modality: PSMA PET/CT | tracer: [18F]PSMA-1007 | view: axial | PET matrix: 200×200
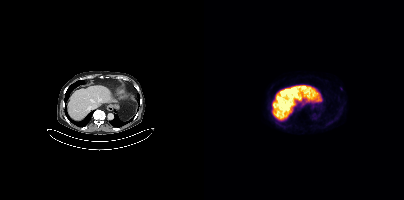
Negative for PSMA-avid disease on this slice.